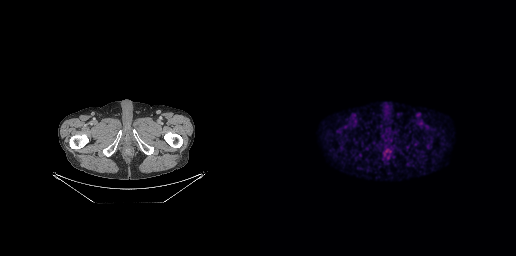
Two-panel axial: CT | PSMA PET, [18F]PSMA-1007 tracer. Acquired on GE Discovery 690. PET matrix 256×256, 2.7 mm in-plane voxel size. This slice has no annotated PSMA-avid lesion.